Paired axial CT (left) and PSMA PET (right), 18F-PSMA tracer. Acquired on Siemens Biograph 64-4R TruePoint. Slice position z = -1496 mm.
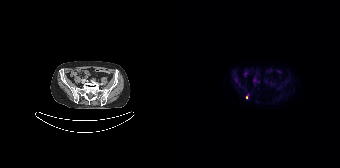
Coordinates are pixels of the whole 340×168 image, on the PET (right) panel. Small PSMA-avid focus (2 to 4 PET voxels across) near (center x, center y): (246, 97).